Technique: Left: CT. Right: PSMA PET, same axial level, 18F tracer. slice 307 of 435. PET matrix 200×200, 4.1 mm in-plane voxel size.
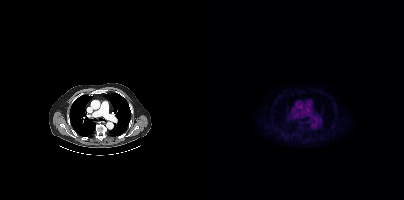
Findings: No tumor lesions annotated on this slice.